Technique: Paired axial CT (left) and PSMA PET (right), 68Ga-PSMA tracer. acquired on Siemens Biograph 64-4R TruePoint.
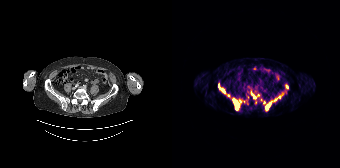
Findings: Coordinates are pixels of the whole 340×168 image, on the PET (right) panel. (showing 8 of 10 foci) PSMA-avid tumor lesion bounding boxes (x1, y1, x2, y2): x1=233 y1=98 x2=239 y2=109 | x1=265 y1=103 x2=270 y2=110 | x1=218 y1=84 x2=225 y2=93. Small PSMA-avid foci (2 to 4 PET voxels across) near (center x, center y): (287, 86) | (279, 96) | (228, 95) | (254, 96) | (264, 102).